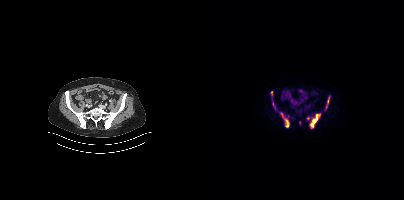
- Two-panel axial: CT | PSMA PET, 18F-PSMA tracer
- acquired on Siemens Biograph mCT Flow 20
- slice position z = -1374 mm
Findings: Coordinates are pixels of the whole 404×200 image, on the PET (right) panel. (showing 4 of 7 foci) PSMA-avid tumor lesion bounding boxes (x0, y0)-(x1, y1): (310, 114)-(319, 127); (281, 113)-(289, 127). Small PSMA-avid foci (2 to 4 PET voxels across) near (center x, center y): (271, 91); (271, 94).